- Paired axial CT (left) and PSMA PET (right), [18F]PSMA-1007 tracer
- acquired on Siemens Biograph mCT Flow 20
- slice position z = -1610 mm
- PET matrix 200×200, 4.1 mm in-plane voxel size
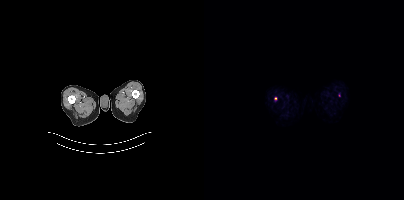
Findings: Coordinates are pixels of the whole 404×200 image, on the PET (right) panel. (showing 1 of 2 foci) Small PSMA-avid focus (2 to 4 PET voxels across) near (center x, center y): (275, 98).